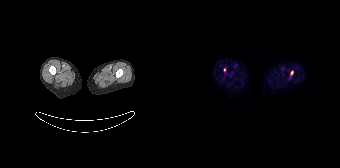
Coordinates are pixels of the whole 340×168 image, on the PET (right) panel. Small PSMA-avid foci (2 to 4 PET voxels across) near (center x, center y): (292, 72), (224, 69). Paired axial CT (left) and PSMA PET (right), 68Ga-PSMA tracer. Acquired on Siemens Biograph 64-4R TruePoint. Slice position z = -1334 mm.